Paired axial CT (left) and PSMA PET (right), [68Ga]Ga-PSMA-11 tracer. Slice position z = -974 mm.
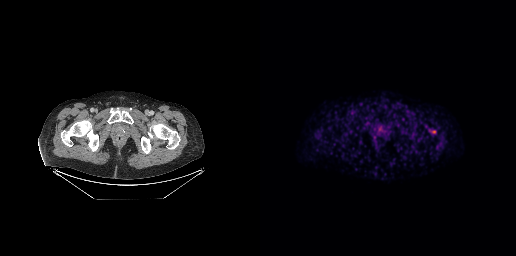
Only PSMA-avid lesion pieces thinner than 2 PET voxels on this slice (not listed).